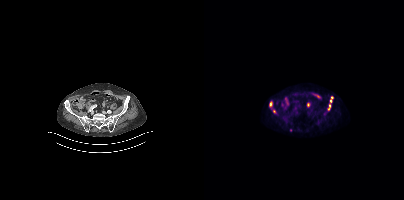
Findings: Coordinates are pixels of the whole 404×200 image, on the PET (right) panel. (showing 3 of 4 foci) PSMA-avid tumor lesion bounding boxes (x1, y1, x2, y2): x1=327 y1=96 x2=333 y2=110; x1=269 y1=101 x2=272 y2=108. Small PSMA-avid focus (2 to 4 PET voxels across) near (center x, center y): (274, 110).
Technique: Left: CT. Right: PSMA PET, same axial level, 18F tracer. acquired on Siemens Biograph mCT Flow 20.